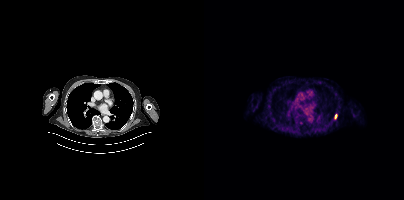
Coordinates are pixels of the whole 404×200 image, on the PET (right) panel. PSMA-avid tumor lesion bounding box (x0,y0,x1,y1): [335,114,336,118].